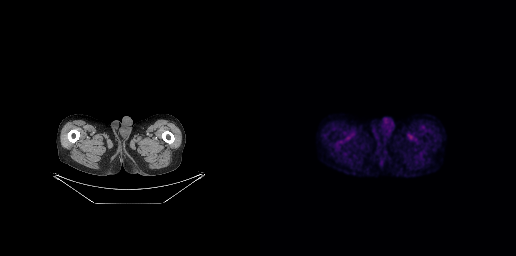
modality: PSMA PET/CT | tracer: [18F]PSMA-1007 | view: axial | PET matrix: 256×256
This slice has no annotated PSMA-avid lesion.